Paired axial CT (left) and PSMA PET (right), [18F]PSMA-1007 tracer. PET matrix 200×200, 4.1 mm in-plane voxel size.
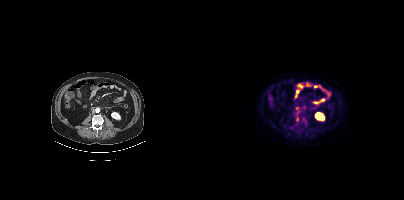
Coordinates are pixels of the whole 404×200 image, on the PET (right) panel. Small PSMA-avid focus (2 to 4 PET voxels across) near (center x, center y): (297, 119).